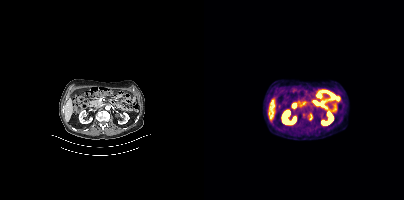
{"modality":"PSMA PET/CT","view":"axial","tracer":"[18F]PSMA-1007","image_size":[404,200],"boxes_on":"pet_panel","coord_format":"x0,y0,x1,y1","lesion_bboxes":[],"small_foci_centers":[[310,117]]}